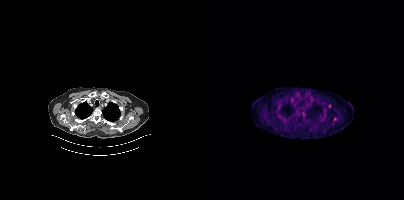
Findings: Coordinates are pixels of the whole 404×200 image, on the PET (right) panel. Small PSMA-avid focus (2 to 4 PET voxels across) near (center x, center y): (329, 106).
Technique: Two-panel axial: CT | PSMA PET, 18F-PSMA tracer. acquired on Siemens Biograph mCT Flow 20. slice position z = -1066 mm. PET matrix 200×200, 4.1 mm in-plane voxel size.